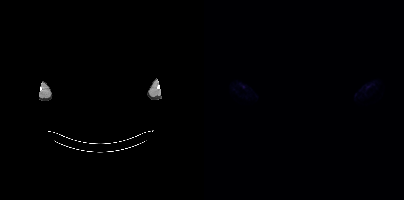
{"modality":"PSMA PET/CT","view":"axial","tracer":"18F","image_size":[404,200],"boxes_on":"pet_panel","coord_format":"x0,y0,x1,y1","de-identification":"facial region redacted","psma_avid_lesions":false}